Technique: Paired axial CT (left) and PSMA PET (right), 18F-PSMA tracer. slice position z = -1476 mm.
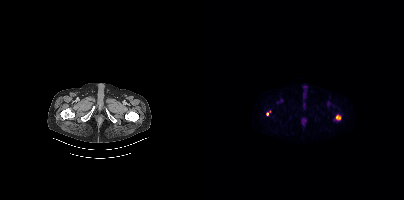
Findings: Coordinates are pixels of the whole 404×200 image, on the PET (right) panel. (showing 2 of 3 foci) PSMA-avid tumor lesion bounding box (x1, y1, x2, y2): x1=336 y1=115 x2=341 y2=120. Small PSMA-avid focus (2 to 4 PET voxels across) near (center x, center y): (267, 114).